- the face region was removed for patient privacy by blanking a rectangle over the head
- Left: CT. Right: PSMA PET, same axial level, 18F tracer
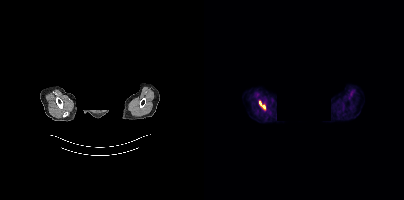
Findings: Coordinates are pixels of the whole 404×200 image, on the PET (right) panel. PSMA-avid tumor lesion bounding box (x1, y1, x2, y2): x1=259 y1=101 x2=265 y2=108.